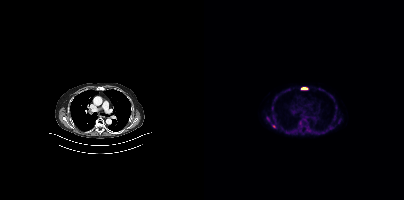
{"modality":"PSMA PET/CT","view":"axial","tracer":"18F","image_size":[404,200],"boxes_on":"pet_panel","coord_format":"x0,y0,x1,y1","lesion_bboxes":[[301,87,307,89],[272,114,275,119]],"small_foci_centers":[[274,126],[300,122],[267,118]]}